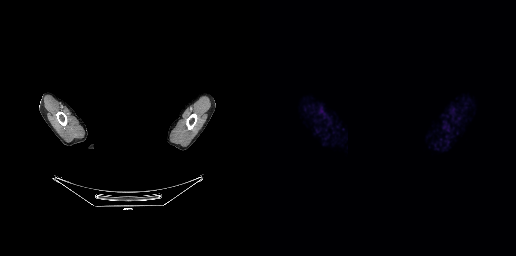
Technique: Two-panel axial: CT | PSMA PET, [68Ga]Ga-PSMA-11 tracer. acquired on GE Discovery 690.
Note: An anonymization step blacked out a rectangle over the head in this scan.
Findings: No tumor lesions annotated on this slice.